- Left: CT. Right: PSMA PET, same axial level, 18F tracer
- slice 93 of 429
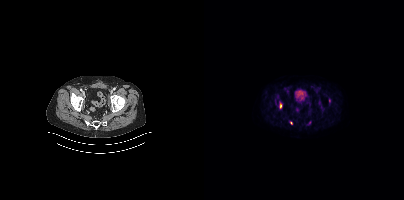
Findings: Coordinates are pixels of the whole 404×200 image, on the PET (right) panel. PSMA-avid tumor lesion bounding box (x0, y0)-(x1, y1): (280, 103)-(281, 108). Small PSMA-avid focus (2 to 4 PET voxels across) near (center x, center y): (291, 122).